Left: CT. Right: PSMA PET, same axial level, [68Ga]Ga-PSMA-11 tracer.
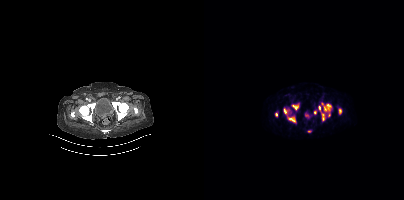
No tumor lesions annotated on this slice.